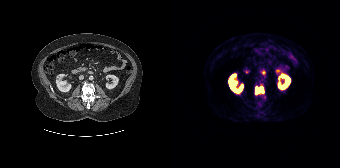
Two-panel axial: CT | PSMA PET, 68Ga tracer. Acquired on Siemens Biograph 64-4R TruePoint. Coordinates are pixels of the whole 340×168 image, on the PET (right) panel. PSMA-avid tumor lesion bounding box (x1, y1, x2, y2): x1=255 y1=86 x2=264 y2=94. Small PSMA-avid focus (2 to 4 PET voxels across) near (center x, center y): (264, 96).